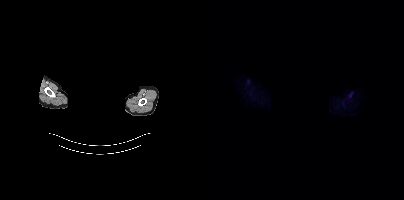
Negative for PSMA-avid disease on this slice.
Face de-identified by blanking a block of the head.